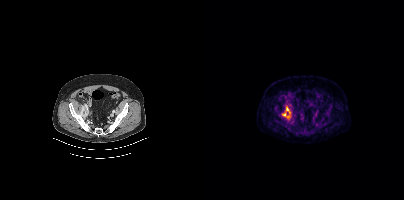
Coordinates are pixels of the whole 404×200 image, on the PET (right) panel. PSMA-avid tumor lesion bounding box (x0, y0)-(x1, y1): (282, 106)-(291, 119).